modality: PSMA PET/CT | tracer: [18F]PSMA-1007 | view: axial | PET matrix: 200×200
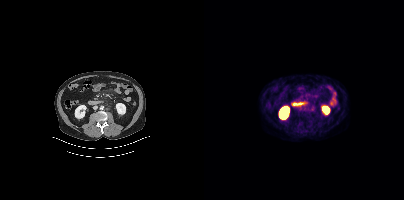
Only PSMA-avid lesion pieces thinner than 2 PET voxels on this slice (not listed).